modality: PSMA PET/CT | tracer: [18F]PSMA-1007 | view: axial
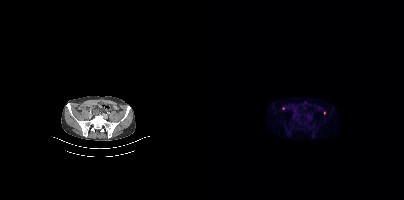
Coordinates are pixels of the whole 404×200 image, on the PET (right) panel. (showing 1 of 2 foci) Small PSMA-avid focus (2 to 4 PET voxels across) near (center x, center y): (324, 112).